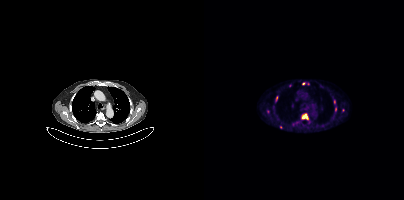
Coordinates are pixels of the whole 404×200 image, on the PET (right) panel. PSMA-avid tumor lesion bounding boxes (partial; 2 more foci not listed):
| # | x0 | y0 | x1 | y1 |
|---|---|---|---|---|
| 1 | 302 | 113 | 308 | 119 |
Small PSMA-avid foci (2 to 4 PET voxels across) near (center x, center y): (303, 83); (276, 98); (334, 101); (335, 109).
Paired axial CT (left) and PSMA PET (right), 18F tracer. Slice position z = 200 mm. PET matrix 200×200, 4.1 mm in-plane voxel size.